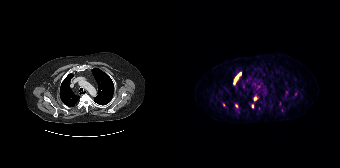
Coordinates are pixels of the whole 340×168 image, on the PET (right) panel. PSMA-avid tumor lesion bounding box (x0, y0)-(x1, y1): (233, 72)-(241, 85). Small PSMA-avid foci (2 to 4 PET voxels across) near (center x, center y): (255, 98); (252, 106); (236, 105); (223, 104).